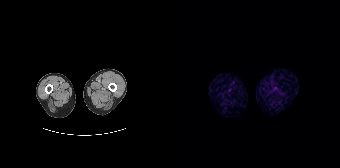
modality: PSMA PET/CT | tracer: [68Ga]Ga-PSMA-11 | view: axial
Negative for PSMA-avid disease on this slice.